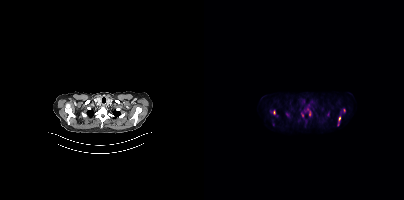
Findings: Coordinates are pixels of the whole 404×200 image, on the PET (right) panel. (showing 6 of 9 foci) PSMA-avid tumor lesion bounding boxes (x0,y0,x1,y1): [286,112,289,116]; [338,115,340,121]; [343,108,345,112]; [273,110,275,114]; [309,111,310,115]. Small PSMA-avid focus (2 to 4 PET voxels across) near (center x, center y): (302, 114).
- Paired axial CT (left) and PSMA PET (right), [18F]PSMA-1007 tracer
- acquired on Siemens Biograph mCT Flow 20
- slice 338 of 413
- PET matrix 200×200, 4.1 mm in-plane voxel size